modality: PSMA PET/CT | tracer: 18F | view: axial | PET matrix: 200×200
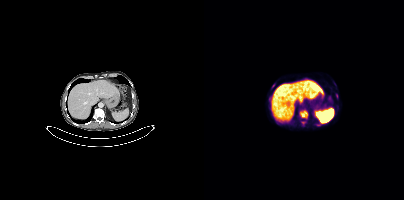
Coordinates are pixels of the whole 404×200 image, on the PET (right) panel. (showing 1 of 2 foci) PSMA-avid tumor lesion bounding box (x1, y1, x2, y2): x1=300 y1=110 x2=307 y2=117.